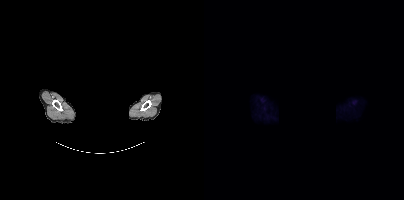
No tumor lesions annotated on this slice. The head region is masked for de-identification. Two-panel axial: CT | PSMA PET, 18F-PSMA tracer.